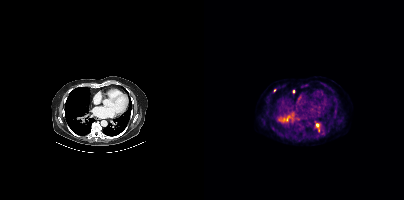
Coordinates are pixels of the whole 404×200 image, on the PET (right) panel. (showing 7 of 9 foci) PSMA-avid tumor lesion bounding boxes (x0, y0)-(x1, y1): (285, 116)-(290, 121) / (278, 117)-(282, 120). Small PSMA-avid foci (2 to 4 PET voxels across) near (center x, center y): (317, 125) / (318, 129) / (293, 91) / (274, 90) / (314, 127).